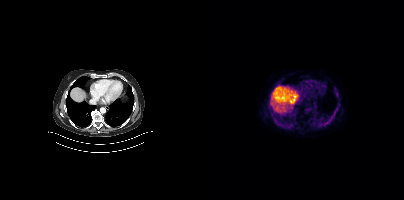
No PSMA-avid tumor lesions on this slice. Paired axial CT (left) and PSMA PET (right), 18F-PSMA tracer. Slice 281 of 433. PET matrix 200×200, 4.1 mm in-plane voxel size.